- Paired axial CT (left) and PSMA PET (right), 18F-PSMA tracer
- slice 22 of 454
- PET matrix 200×200, 4.1 mm in-plane voxel size
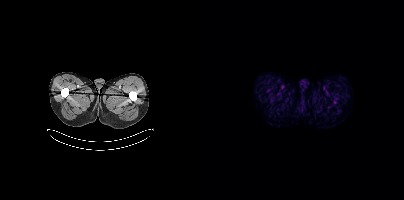
Findings: This slice has no annotated PSMA-avid lesion.